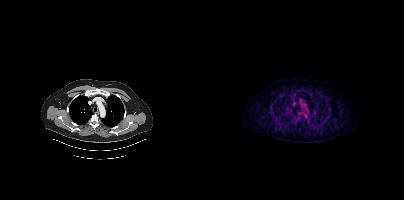
{"modality":"PSMA PET/CT","view":"axial","tracer":"18F-PSMA","image_size":[404,200],"boxes_on":"pet_panel","coord_format":"x0,y0,x1,y1","psma_avid_lesions":false}